Two-panel axial: CT | PSMA PET, [68Ga]Ga-PSMA-11 tracer.
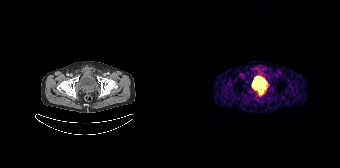
Coordinates are pixels of the whole 340×168 image, on the PET (right) panel. (showing 3 of 4 foci) Small PSMA-avid foci (2 to 4 PET voxels across) near (center x, center y): (260, 92); (264, 87); (256, 88).